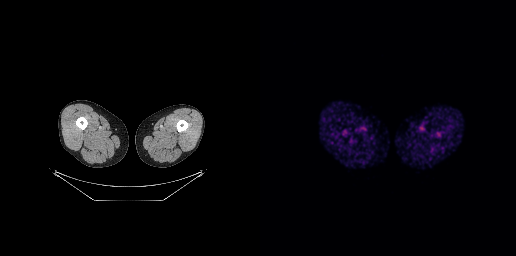
Technique: Paired axial CT (left) and PSMA PET (right), 68Ga-PSMA tracer. acquired on GE Discovery 690. slice position z = -1057 mm. PET matrix 256×256, 2.7 mm in-plane voxel size.
Findings: This slice has no annotated PSMA-avid lesion.